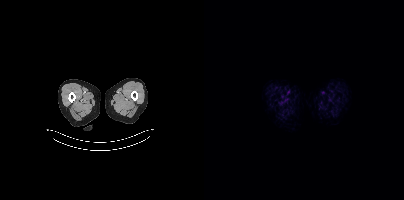
{"modality":"PSMA PET/CT","view":"axial","tracer":"18F-PSMA","image_size":[404,200],"boxes_on":"pet_panel","coord_format":"x0,y0,x1,y1","psma_avid_lesions":false}